Technique: Two-panel axial: CT | PSMA PET, 68Ga tracer. acquired on Siemens Biograph 64-4R TruePoint. slice 85 of 195. PET matrix 168×168, 4.1 mm in-plane voxel size.
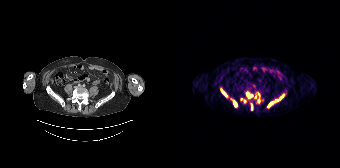
Findings: Coordinates are pixels of the whole 340×168 image, on the PET (right) panel. (showing 8 of 12 foci) PSMA-avid tumor lesion bounding boxes (x0,y0,x1,y1): [268,94,284,107], [233,100,236,106], [221,89,227,96], [247,94,252,97], [251,103,252,109]. Small PSMA-avid foci (2 to 4 PET voxels across) near (center x, center y): (258, 100), (244, 101), (258, 94).